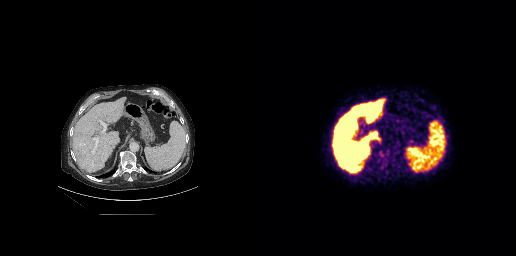
Findings: Coordinates are pixels of the whole 516×256 image, on the PET (right) panel. (showing 1 of 2 foci) PSMA-avid tumor lesion bounding box (x0, y0)-(x1, y1): (377, 150)-(395, 167).
- Two-panel axial: CT | PSMA PET, 18F-PSMA tracer
- slice 151 of 263